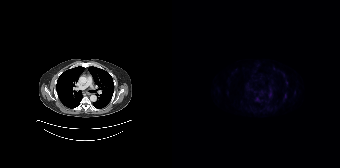
{"modality":"PSMA PET/CT","view":"axial","tracer":"18F","image_size":[340,168],"boxes_on":"pet_panel","coord_format":"x0,y0,x1,y1","psma_avid_lesions":false}